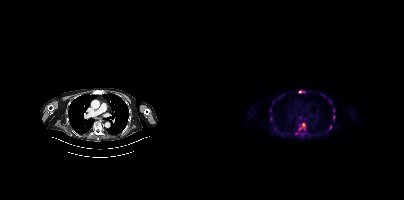
{"modality":"PSMA PET/CT","view":"axial","tracer":"18F-PSMA","image_size":[404,200],"boxes_on":"pet_panel","coord_format":"x0,y0,x1,y1","partial":true,"lesion_bboxes":[[299,123,305,130],[333,115,334,119],[330,125,331,129]],"small_foci_centers":[[300,91],[300,117],[333,110],[270,110],[271,118],[279,97],[296,133],[330,101],[282,134]]}